Paired axial CT (left) and PSMA PET (right), [18F]PSMA-1007 tracer. PET matrix 200×200, 4.1 mm in-plane voxel size.
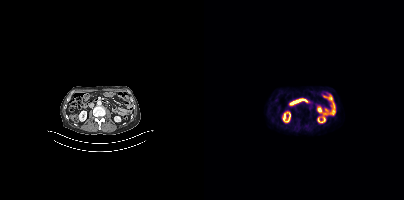
No PSMA-avid tumor lesions on this slice.